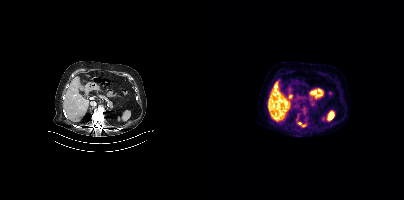
Coordinates are pixels of the whole 404×200 image, on the PET (right) panel. PSMA-avid tumor lesion bounding box (x0, y0)-(x1, y1): (299, 123)-(306, 127).